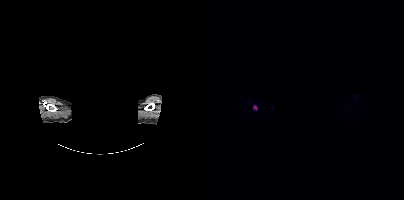
Face de-identified by blanking a block of the head. Left: CT. Right: PSMA PET, same axial level, [18F]PSMA-1007 tracer. Slice 389 of 423. PET matrix 200×200, 4.1 mm in-plane voxel size. Coordinates are pixels of the whole 404×200 image, on the PET (right) panel. PSMA-avid tumor lesion bounding box (x0, y0)-(x1, y1): (253, 105)-(257, 110).